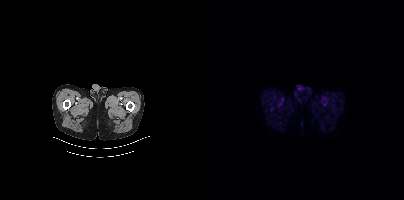
Technique: Paired axial CT (left) and PSMA PET (right), 18F tracer. slice 32 of 409.
Findings: Negative for PSMA-avid disease on this slice.